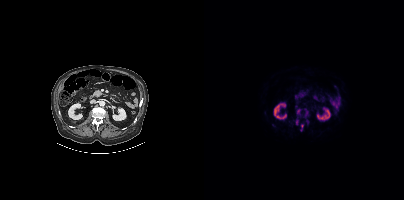
{"modality":"PSMA PET/CT","view":"axial","tracer":"[18F]PSMA-1007","image_size":[404,200],"boxes_on":"pet_panel","coord_format":"x0,y0,x1,y1","lesion_bboxes":[[297,109,300,114],[305,109,308,116],[300,124,303,131],[296,119,298,124]],"small_foci_centers":[[307,121]]}